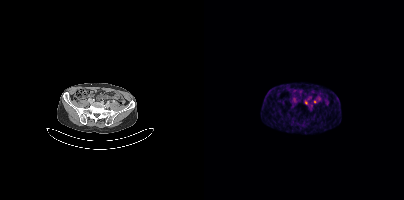
Left: CT. Right: PSMA PET, same axial level, 68Ga-PSMA tracer. Acquired on Siemens Biograph mCT Flow 20. Coordinates are pixels of the whole 404×200 image, on the PET (right) panel. (showing 1 of 2 foci) Small PSMA-avid focus (2 to 4 PET voxels across) near (center x, center y): (306, 101).